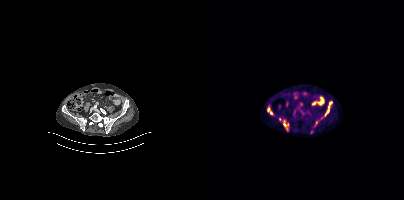
Two-panel axial: CT | PSMA PET, 18F-PSMA tracer. Slice position z = -1412 mm. Coordinates are pixels of the whole 404×200 image, on the PET (right) panel. PSMA-avid tumor lesion bounding boxes (x0, y0)-(x1, y1): (283, 122)-(289, 131) / (326, 102)-(332, 113) / (267, 107)-(272, 114). Small PSMA-avid focus (2 to 4 PET voxels across) near (center x, center y): (279, 119).